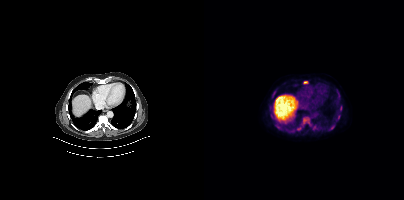
Coordinates are pixels of the whole 404×200 image, on the PET (right) panel. PSMA-avid tumor lesion bounding boxes (x0, y0)-(x1, y1): (303, 117)-(309, 123); (329, 125)-(334, 130); (272, 90)-(276, 95); (312, 126)-(316, 130); (338, 115)-(340, 119). Small PSMA-avid foci (2 to 4 PET voxels across) near (center x, center y): (305, 82); (298, 128); (279, 128); (341, 109).